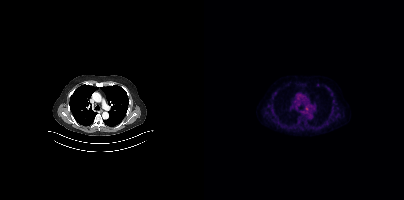
{"modality":"PSMA PET/CT","view":"axial","tracer":"18F","image_size":[404,200],"boxes_on":"pet_panel","coord_format":"x0,y0,x1,y1","partial":true,"lesion_bboxes":[],"small_foci_centers":[[306,108]]}